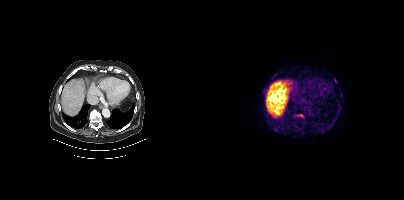
Findings: Coordinates are pixels of the whole 404×200 image, on the PET (right) panel. PSMA-avid tumor lesion bounding boxes (x1, y1, x2, y2): x1=295 y1=114 x2=302 y2=117; x1=334 y1=78 x2=337 y2=83.
- Paired axial CT (left) and PSMA PET (right), 18F tracer
- acquired on Siemens Biograph mCT Flow 20
- slice 279 of 454
- PET matrix 200×200, 4.1 mm in-plane voxel size